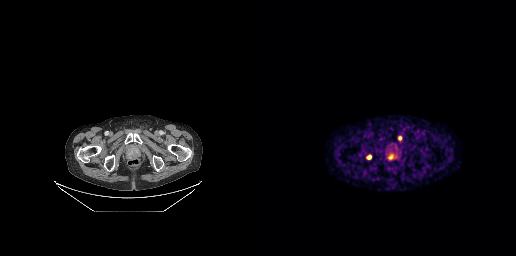
- Left: CT. Right: PSMA PET, same axial level, 68Ga-PSMA tracer
- acquired on GE Discovery 690
- slice position z = -702 mm
Findings: Coordinates are pixels of the whole 516×256 image, on the PET (right) panel. (showing 3 of 4 foci) PSMA-avid tumor lesion bounding boxes (x0,y0,x1,y1): [387,153,396,160] [367,155,371,159]. Small PSMA-avid focus (2 to 4 PET voxels across) near (center x, center y): (399, 138).